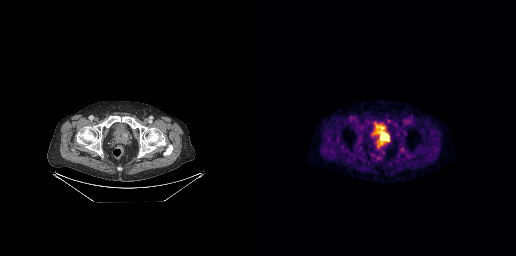
{"modality":"PSMA PET/CT","view":"axial","tracer":"18F","image_size":[516,256],"boxes_on":"pet_panel","coord_format":"x0,y0,x1,y1","lesion_bboxes":[[382,134,387,138]]}